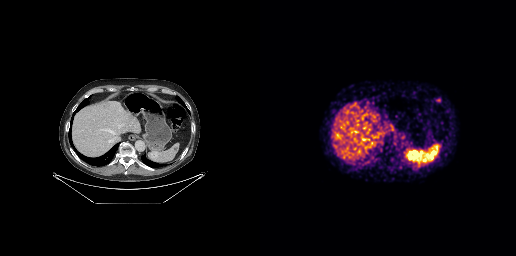
{"modality":"PSMA PET/CT","view":"axial","tracer":"68Ga","image_size":[516,256],"boxes_on":"pet_panel","coord_format":"x0,y0,x1,y1","lesion_bboxes":[[408,150,416,158],[430,147,436,153],[436,98,440,101]]}